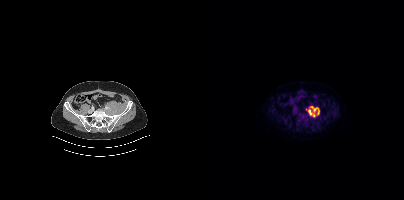
Coordinates are pixels of the whole 404×200 image, on the PET (right) panel. PSMA-avid tumor lesion bounding box (x0, y0)-(x1, y1): (306, 106)-(319, 117).